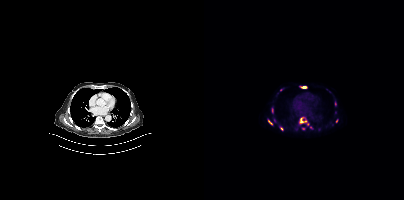
Findings: Coordinates are pixels of the whole 404×200 image, on the PET (right) panel. (showing 4 of 5 foci) PSMA-avid tumor lesion bounding boxes (x1, y1, x2, y2): x1=300 y1=118 x2=303 y2=122 / x1=268 y1=120 x2=272 y2=124. Small PSMA-avid foci (2 to 4 PET voxels across) near (center x, center y): (281, 129) / (336, 120).
- Paired axial CT (left) and PSMA PET (right), [18F]PSMA-1007 tracer
- PET matrix 200×200, 4.1 mm in-plane voxel size